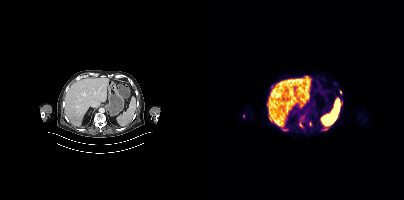
Findings: Coordinates are pixels of the whole 404×200 image, on the PET (right) panel. (showing 8 of 9 foci) PSMA-avid tumor lesion bounding boxes (x1, y1, x2, y2): x1=323 y1=127 x2=328 y2=130; x1=282 y1=127 x2=286 y2=130; x1=267 y1=104 x2=268 y2=108. Small PSMA-avid foci (2 to 4 PET voxels across) near (center x, center y): (300, 125); (340, 92); (310, 124); (341, 101); (243, 115).
- Paired axial CT (left) and PSMA PET (right), [18F]PSMA-1007 tracer
- slice position z = -1128 mm
- PET matrix 200×200, 4.1 mm in-plane voxel size